Left: CT. Right: PSMA PET, same axial level, [18F]PSMA-1007 tracer.
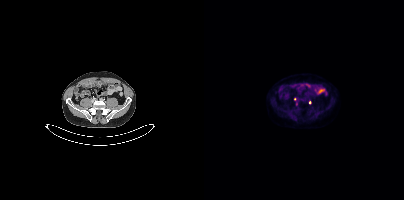
Coordinates are pixels of the whole 404×200 image, on the PET (right) panel. Small PSMA-avid foci (2 to 4 PET voxels across) near (center x, center y): (295, 99) | (309, 102).